- Left: CT. Right: PSMA PET, same axial level, 18F tracer
- acquired on Siemens Biograph mCT Flow 20
- slice position z = 346 mm
- PET matrix 200×200, 4.1 mm in-plane voxel size
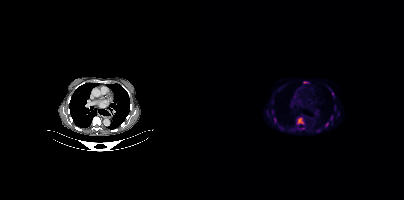
Findings: Coordinates are pixels of the whole 404×200 image, on the PET (right) panel. (showing 6 of 7 foci) PSMA-avid tumor lesion bounding boxes (x0,y0,x1,y1): [297,117,303,124]; [303,81,308,83]; [274,117,276,121]. Small PSMA-avid foci (2 to 4 PET voxels across) near (center x, center y): (332, 93); (326, 125); (331, 117).